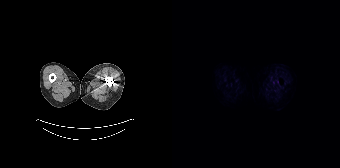
No PSMA-avid tumor lesions on this slice. Paired axial CT (left) and PSMA PET (right), 18F tracer. Slice position z = -1284 mm. PET matrix 168×168, 4.1 mm in-plane voxel size.